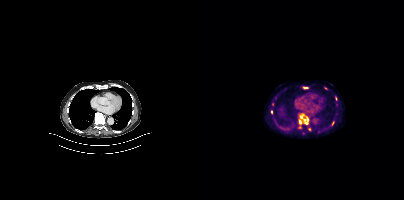
modality: PSMA PET/CT | tracer: 18F-PSMA | view: axial | PET matrix: 200×200
Coordinates are pixels of the whole 404×200 image, on the PET (right) panel. (showing 6 of 10 foci) PSMA-avid tumor lesion bounding boxes (x0,y0,x1,y1): [299,113,308,124]; [331,121,334,125]. Small PSMA-avid foci (2 to 4 PET voxels across) near (center x, center y): (305, 87); (336, 98); (271, 111); (309, 129).